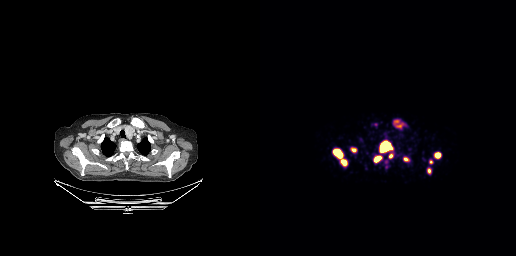
- Left: CT. Right: PSMA PET, same axial level, 68Ga tracer
- PET matrix 256×256, 2.7 mm in-plane voxel size
Findings: Coordinates are pixels of the whole 516×256 image, on the PET (right) panel. (showing 9 of 10 foci) PSMA-avid tumor lesion bounding boxes (x0, y0)-(x1, y1): (333, 149)-(346, 165) | (380, 142)-(391, 151) | (398, 119)-(403, 127) | (435, 153)-(440, 157) | (374, 156)-(380, 161). Small PSMA-avid foci (2 to 4 PET voxels across) near (center x, center y): (430, 161) | (429, 170) | (354, 150) | (390, 155).